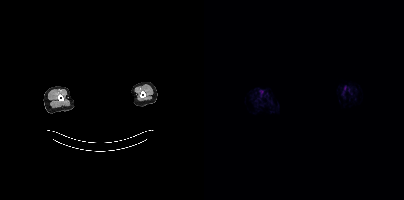
{"modality":"PSMA PET/CT","view":"axial","tracer":"18F-PSMA","image_size":[404,200],"boxes_on":"pet_panel","coord_format":"x0,y0,x1,y1","psma_avid_lesions":false,"deidentification":"face masked with black rectangle"}